Facial anatomy redacted by setting a rectangular region of the head to black. Paired axial CT (left) and PSMA PET (right), 68Ga tracer. PET matrix 200×200, 4.1 mm in-plane voxel size.
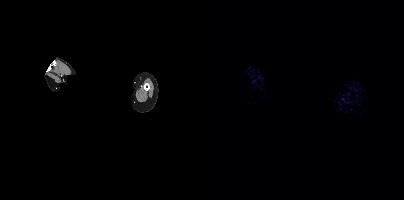
This slice has no annotated PSMA-avid lesion.